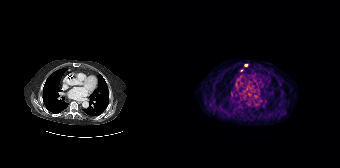
Coordinates are pixels of the whole 340×168 image, on the PET (right) panel. Small PSMA-avid foci (2 to 4 PET voxels across) near (center x, center y): (241, 70) / (245, 64).